modality: PSMA PET/CT | tracer: 68Ga | view: axial
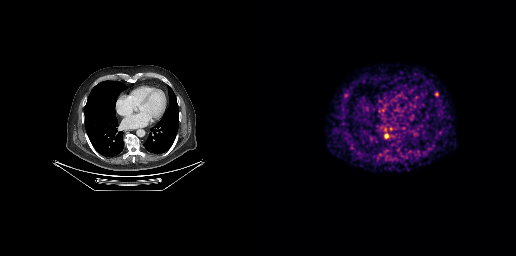
Coordinates are pixels of the whole 516×256 image, on the PET (right) panel. Small PSMA-avid focus (2 to 4 PET voxels across) near (center x, center y): (386, 135).